- Left: CT. Right: PSMA PET, same axial level, 18F tracer
- PET matrix 168×168, 4.1 mm in-plane voxel size
- head region blanked for anonymization (face removed)
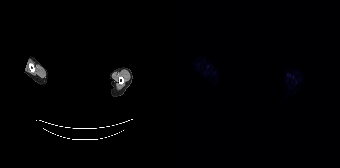
Findings: This slice has no annotated PSMA-avid lesion.